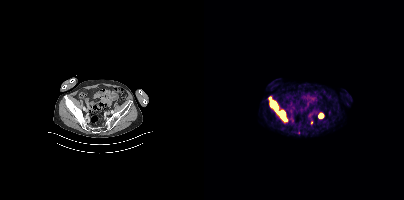
Technique: Paired axial CT (left) and PSMA PET (right), 18F tracer. PET matrix 200×200, 4.1 mm in-plane voxel size.
Findings: Coordinates are pixels of the whole 404×200 image, on the PET (right) panel. (showing 2 of 4 foci) PSMA-avid tumor lesion bounding boxes (x0,y0,x1,y1): [268,96,287,122] [318,113,323,118].